Technique: Two-panel axial: CT | PSMA PET, 18F-PSMA tracer. slice 95 of 448. PET matrix 200×200, 4.1 mm in-plane voxel size.
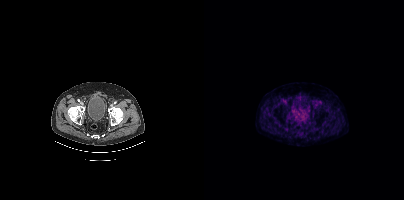
Findings: Negative for PSMA-avid disease on this slice.